Paired axial CT (left) and PSMA PET (right), 18F tracer. PET matrix 200×200, 4.1 mm in-plane voxel size.
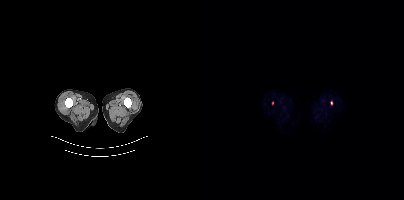
Coordinates are pixels of the whole 404×200 image, on the PET (right) panel. Small PSMA-avid foci (2 to 4 PET voxels across) near (center x, center y): (331, 102) (272, 102).